Technique: Two-panel axial: CT | PSMA PET, 18F tracer. slice 46 of 409.
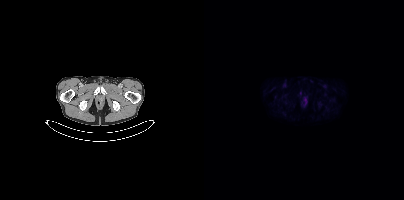
Findings: Coordinates are pixels of the whole 404×200 image, on the PET (right) panel. Small PSMA-avid focus (2 to 4 PET voxels across) near (center x, center y): (300, 92).